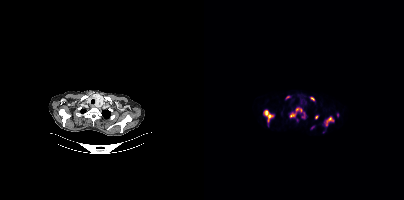
Findings: Coordinates are pixels of the whole 404×200 image, on the PET (right) panel. (showing 7 of 9 foci) PSMA-avid tumor lesion bounding boxes (x1, y1, x2, y2): x1=263 y1=109 x2=274 y2=125 / x1=289 y1=107 x2=305 y2=118 / x1=325 y1=117 x2=333 y2=125. Small PSMA-avid foci (2 to 4 PET voxels across) near (center x, center y): (312, 98) / (287, 97) / (316, 117) / (337, 114).
- Paired axial CT (left) and PSMA PET (right), [18F]PSMA-1007 tracer